modality: PSMA PET/CT | tracer: [18F]PSMA-1007 | view: axial
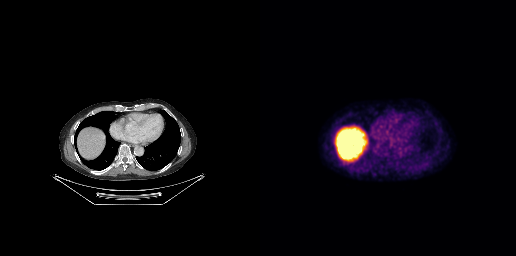
This slice has no annotated PSMA-avid lesion.